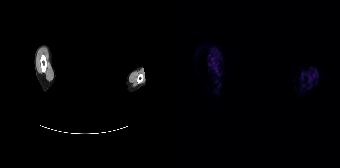
Findings: This slice has no annotated PSMA-avid lesion.
Technique: Left: CT. Right: PSMA PET, same axial level, 68Ga-PSMA tracer. acquired on Siemens Biograph 64-4R TruePoint. slice position z = -60 mm. PET matrix 168×168, 4.1 mm in-plane voxel size.
Note: Head region blanked for anonymization (face removed).